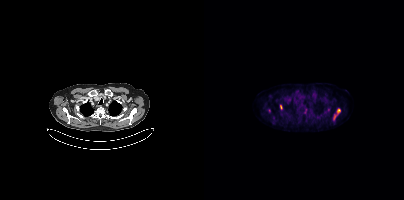
Two-panel axial: CT | PSMA PET, 18F tracer. PET matrix 200×200, 4.1 mm in-plane voxel size. Coordinates are pixels of the whole 404×200 image, on the PET (right) panel. (showing 3 of 4 foci) PSMA-avid tumor lesion bounding boxes (x1, y1, x2, y2): x1=333 y1=113 x2=337 y2=119 | x1=280 y1=105 x2=282 y2=109. Small PSMA-avid focus (2 to 4 PET voxels across) near (center x, center y): (338, 110).